- Paired axial CT (left) and PSMA PET (right), 18F-PSMA tracer
- slice 220 of 452
- PET matrix 200×200, 4.1 mm in-plane voxel size
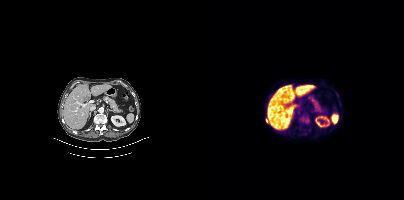
Findings: Coordinates are pixels of the whole 404×200 image, on the PET (right) panel. PSMA-avid tumor lesion bounding box (x1, y1, x2, y2): x1=300 y1=115 x2=309 y2=123. Small PSMA-avid focus (2 to 4 PET voxels across) near (center x, center y): (266, 120).